De-identified by setting a box covering the face to black before release. Left: CT. Right: PSMA PET, same axial level, 68Ga-PSMA tracer. Slice position z = -387 mm.
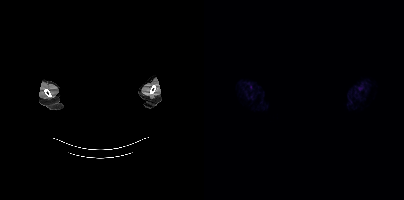
No tumor lesions annotated on this slice.